Technique: Paired axial CT (left) and PSMA PET (right), [18F]PSMA-1007 tracer. slice 250 of 407. PET matrix 200×200, 4.1 mm in-plane voxel size.
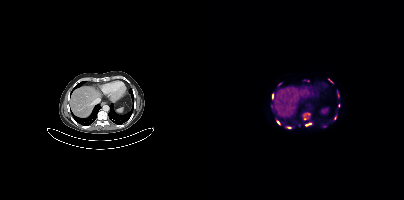
Findings: Coordinates are pixels of the whole 404×200 image, on the PET (right) panel. (showing 11 of 13 foci) PSMA-avid tumor lesion bounding boxes (x0,y0,x1,y1): [304,113,309,119], [306,122,311,125], [272,94,273,98], [337,91,338,95]. Small PSMA-avid foci (2 to 4 PET voxels across) near (center x, center y): (278, 122), (324, 126), (288, 127), (338, 105), (335, 118), (328, 79), (280, 83).